modality: PSMA PET/CT | tracer: 68Ga-PSMA | view: axial
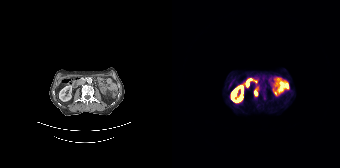
Coordinates are pixels of the whole 340×168 image, on the PET (right) panel. Small PSMA-avid foci (2 to 4 PET voxels across) near (center x, center y): (256, 88); (256, 93).